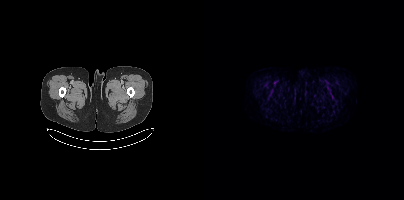
Coordinates are pixels of the whole 404×200 image, on the PET (right) panel. PSMA-avid tumor lesion bounding box (x0,y0,x1,y1): [329,90,333,97]. Small PSMA-avid focus (2 to 4 PET voxels across) near (center x, center y): (271, 90).